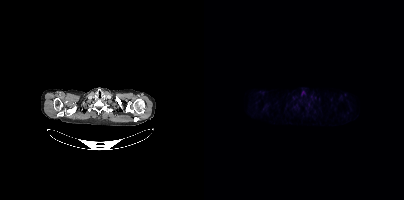
Left: CT. Right: PSMA PET, same axial level, 18F-PSMA tracer. Slice 373 of 431. Negative for PSMA-avid disease on this slice.